modality: PSMA PET/CT | tracer: 68Ga-PSMA | view: axial | PET matrix: 256×256
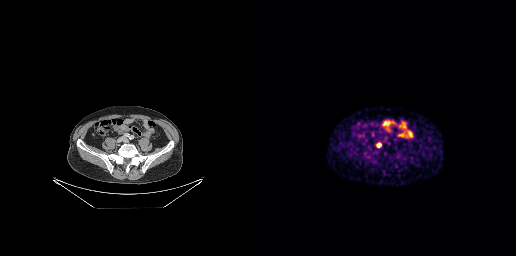
Coordinates are pixels of the whole 516×256 image, on the PET (right) panel. PSMA-avid tumor lesion bounding box (x0,y0,x1,y1): [377,142,381,147].